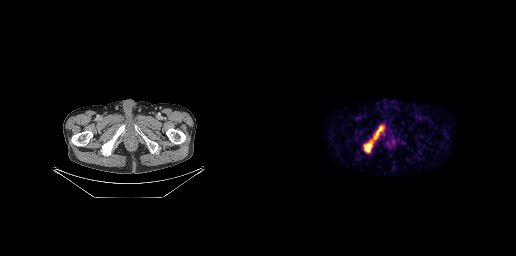
{"modality":"PSMA PET/CT","view":"axial","tracer":"68Ga-PSMA","image_size":[516,256],"boxes_on":"pet_panel","coord_format":"x0,y0,x1,y1","lesion_bboxes":[[373,125,383,139],[364,140,373,152]]}